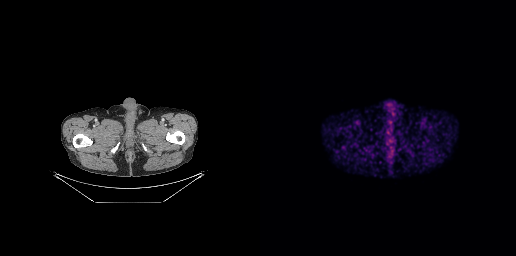
{"modality":"PSMA PET/CT","view":"axial","tracer":"68Ga-PSMA","image_size":[516,256],"boxes_on":"pet_panel","coord_format":"x0,y0,x1,y1","psma_avid_lesions":false}